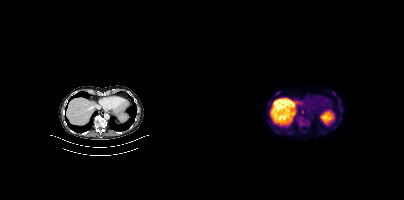
Left: CT. Right: PSMA PET, same axial level, [18F]PSMA-1007 tracer. Acquired on Siemens Biograph mCT Flow 20. Slice position z = -485 mm. PET matrix 200×200, 4.1 mm in-plane voxel size.
Coordinates are pixels of the whole 404×200 image, on the PET (right) panel. PSMA-avid tumor lesion bounding boxes (partial; 1 more focus not listed):
| # | x0 | y0 | x1 | y1 |
|---|---|---|---|---|
| 1 | 340 | 106 | 342 | 112 |
| 2 | 275 | 91 | 280 | 94 |
Small PSMA-avid foci (2 to 4 PET voxels across) near (center x, center y): (334, 93); (302, 111).